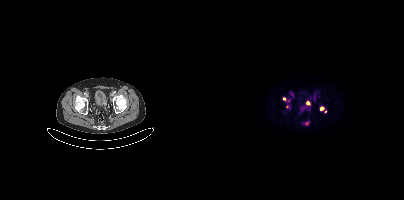
Findings: Coordinates are pixels of the whole 404×200 image, on the PET (right) panel. PSMA-avid tumor lesion bounding box (x0, y0)-(x1, y1): (306, 101)-(310, 104). Small PSMA-avid foci (2 to 4 PET voxels across) near (center x, center y): (321, 108) | (284, 99) | (288, 100) | (287, 106) | (325, 111).
- Left: CT. Right: PSMA PET, same axial level, 18F-PSMA tracer
- PET matrix 200×200, 4.1 mm in-plane voxel size